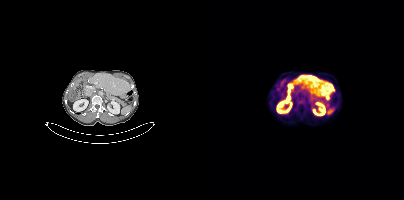
Negative for PSMA-avid disease on this slice.